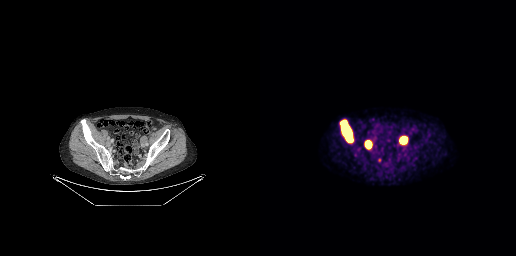
Coordinates are pixels of the whole 516×256 image, on the PET (right) panel. PSMA-avid tumor lesion bounding boxes (x0, y0)-(x1, y1): (341, 121)-(352, 141); (400, 137)-(407, 143); (366, 141)-(371, 148). Small PSMA-avid focus (2 to 4 PET voxels across) near (center x, center y): (379, 160).